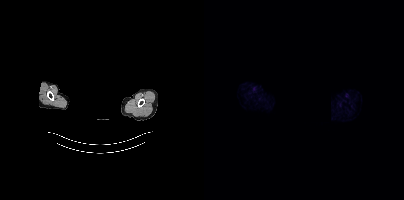
Findings: This slice has no annotated PSMA-avid lesion.
- a rectangle over the head was blacked out to remove identifiable facial features
- Paired axial CT (left) and PSMA PET (right), [68Ga]Ga-PSMA-11 tracer